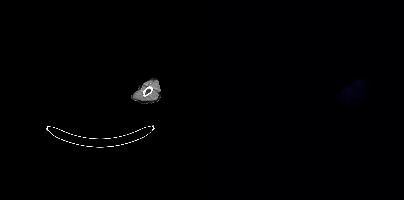
De-identified by setting a box covering the face to black before release. Two-panel axial: CT | PSMA PET, [18F]PSMA-1007 tracer. Acquired on Siemens Biograph mCT Flow 20. Slice 387 of 409. PET matrix 200×200, 4.1 mm in-plane voxel size. This slice has no annotated PSMA-avid lesion.